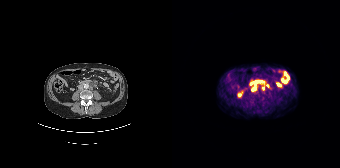
Coordinates are pixels of the whole 340×168 image, on the PET (right) panel. PSMA-avid tumor lesion bounding box (x0,y0,x1,y1): [252,81,256,84]. Small PSMA-avid foci (2 to 4 PET voxels across) near (center x, center y): (260, 81); (253, 88); (263, 88); (267, 85). Paired axial CT (left) and PSMA PET (right), 68Ga tracer.